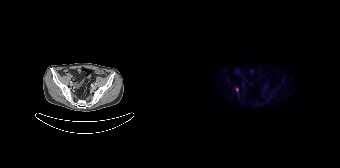
Coordinates are pixels of the whole 340×168 image, on the PET (right) panel. Small PSMA-avid focus (2 to 4 PET voxels across) near (center x, center y): (237, 89). Left: CT. Right: PSMA PET, same axial level, 18F-PSMA tracer. PET matrix 168×168, 4.1 mm in-plane voxel size.